Two-panel axial: CT | PSMA PET, 18F tracer.
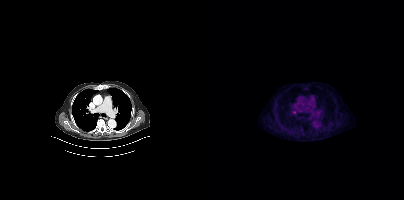
Coordinates are pixels of the whole 404×200 image, on the PET (right) panel. Small PSMA-avid focus (2 to 4 PET voxels across) near (center x, center y): (294, 111).